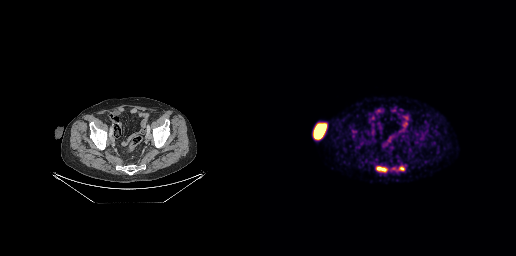
Coordinates are pixels of the whole 516×256 image, on the PET (right) panel. PSMA-avid tumor lesion bounding boxes (x0,y0,x1,y1): [376,166,387,172], [399,166,404,170].
modality: PSMA PET/CT | tracer: 18F-PSMA | view: axial | PET matrix: 256×256